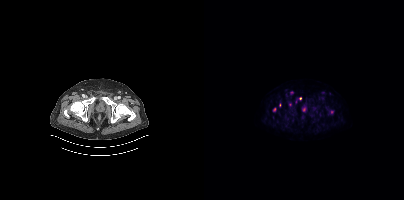
Coordinates are pixels of the whole 404×200 image, on the PET (right) panel. (showing 1 of 5 foci) Small PSMA-avid focus (2 to 4 PET voxels across) near (center x, center y): (300, 98).